Technique: Left: CT. Right: PSMA PET, same axial level, [68Ga]Ga-PSMA-11 tracer.
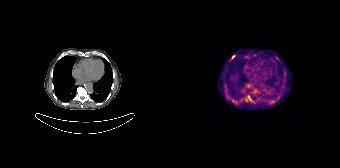
Findings: Coordinates are pixels of the whole 340×168 image, on the PET (right) panel. (showing 5 of 6 foci) PSMA-avid tumor lesion bounding box (x0, y0)-(x1, y1): (248, 96)-(251, 100). Small PSMA-avid foci (2 to 4 PET voxels across) near (center x, center y): (246, 99) | (233, 101) | (233, 56) | (284, 74).